Two-panel axial: CT | PSMA PET, 18F-PSMA tracer. PET matrix 200×200, 4.1 mm in-plane voxel size.
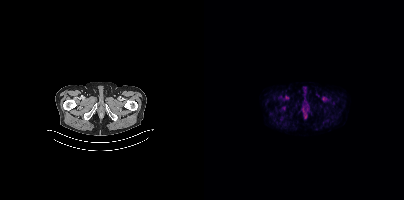
Negative for PSMA-avid disease on this slice.